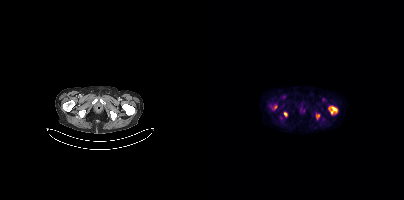
modality: PSMA PET/CT | tracer: 18F-PSMA | view: axial | PET matrix: 200×200
Coordinates are pixels of the whole 404×200 image, on the PET (right) panel. PSMA-avid tumor lesion bounding boxes (x0,y0,x1,y1): [328,106,337,114] [283,112,287,116] [274,105,276,109] [316,114,319,118].